Two-panel axial: CT | PSMA PET, [18F]PSMA-1007 tracer. Acquired on Siemens Biograph mCT Flow 20. Slice position z = -638 mm. PET matrix 200×200, 4.1 mm in-plane voxel size.
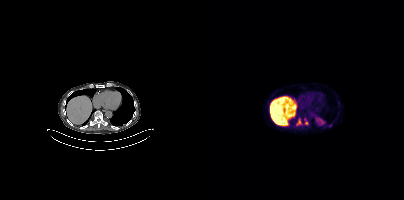
Coordinates are pixels of the whole 404×200 image, on the PET (right) panel. PSMA-avid tumor lesion bounding boxes:
| # | x0 | y0 | x1 | y1 |
|---|---|---|---|---|
| 1 | 296 | 119 | 303 | 126 |
| 2 | 304 | 119 | 308 | 125 |
Small PSMA-avid focus (2 to 4 PET voxels across) near (center x, center y): (330, 125).